Left: CT. Right: PSMA PET, same axial level, [18F]PSMA-1007 tracer. PET matrix 200×200, 4.1 mm in-plane voxel size.
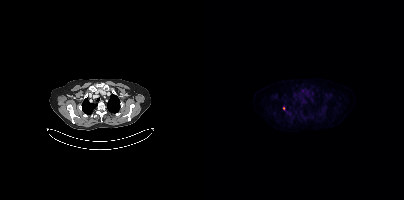
Only PSMA-avid lesion pieces thinner than 2 PET voxels on this slice (not listed).